modality: PSMA PET/CT | tracer: 18F | view: axial | PET matrix: 200×200
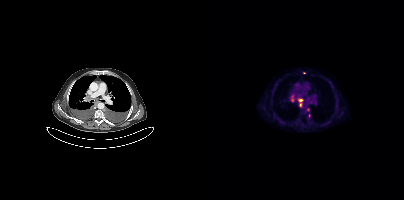
Coordinates are pixels of the whole 404×200 image, on the PET (right) panel. PSMA-avid tumor lesion bounding box (x1, y1, x2, y2): x1=298 y1=99 x2=302 y2=106. Small PSMA-avid foci (2 to 4 PET voxels across) near (center x, center y): (292, 100) | (308, 109) | (309, 115) | (304, 72) | (292, 96).